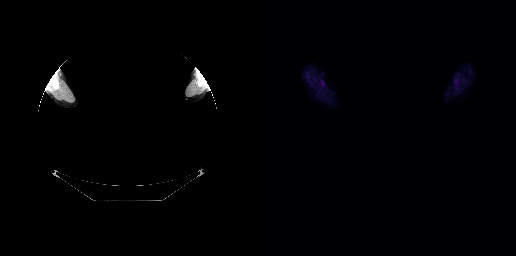
{"modality":"PSMA PET/CT","view":"axial","tracer":"18F-PSMA","image_size":[516,256],"boxes_on":"pet_panel","coord_format":"x0,y0,x1,y1","psma_avid_lesions":false,"deidentification":"privacy mask over head"}